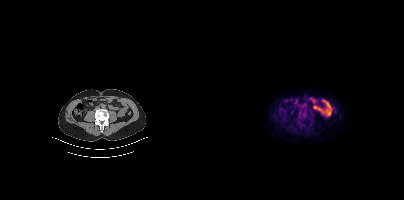
- Left: CT. Right: PSMA PET, same axial level, [68Ga]Ga-PSMA-11 tracer
- PET matrix 200×200, 4.1 mm in-plane voxel size
Findings: Negative for PSMA-avid disease on this slice.